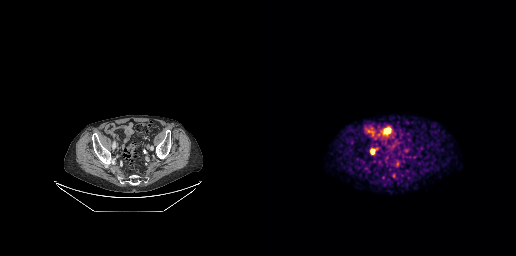
Technique: Two-panel axial: CT | PSMA PET, 68Ga tracer. slice 86 of 263.
Findings: Coordinates are pixels of the whole 516×256 image, on the PET (right) panel. PSMA-avid tumor lesion bounding boxes (x1, y1, x2, y2): x1=371 y1=149 x2=374 y2=153; x1=392 y1=173 x2=395 y2=177. Small PSMA-avid foci (2 to 4 PET voxels across) near (center x, center y): (397, 163); (352, 141).